An anonymization step blacked out a rectangle over the head in this scan.
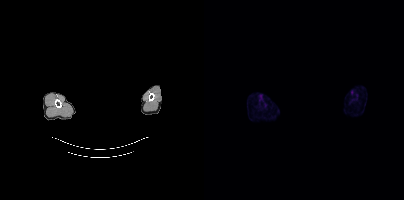
Negative for PSMA-avid disease on this slice.